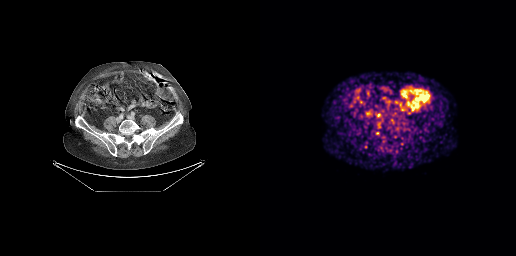
Two-panel axial: CT | PSMA PET, [68Ga]Ga-PSMA-11 tracer. Acquired on GE Discovery 690. PET matrix 256×256, 2.7 mm in-plane voxel size. Negative for PSMA-avid disease on this slice.